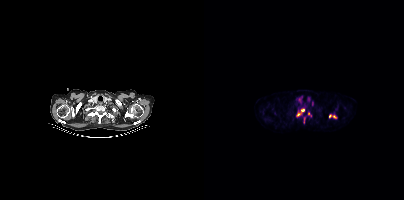
Coordinates are pixels of the whole 404×200 image, on the PET (right) panel. (showing 5 of 6 foci) PSMA-avid tumor lesion bounding box (x0,y0,x1,y1): [297,109,304,116]. Small PSMA-avid foci (2 to 4 PET voxels across) near (center x, center y): (334, 116), (330, 116), (308, 113), (312, 103).